Paired axial CT (left) and PSMA PET (right), 18F-PSMA tracer. Slice position z = 78 mm. PET matrix 200×200, 4.1 mm in-plane voxel size.
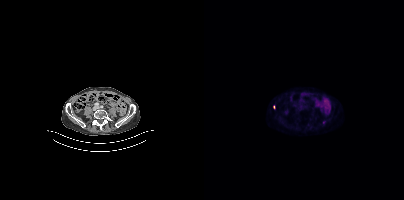
Coordinates are pixels of the whole 404×200 image, on the PET (right) panel. Small PSMA-avid foci (2 to 4 PET voxels across) near (center x, center y): (324, 122) (273, 107).